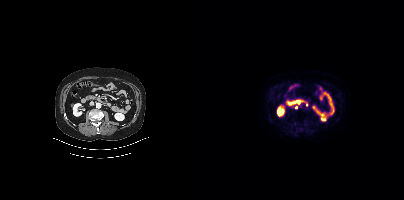
Findings: Coordinates are pixels of the whole 404×200 image, on the PET (right) panel. (showing 1 of 2 foci) Small PSMA-avid focus (2 to 4 PET voxels across) near (center x, center y): (306, 105).
Technique: Left: CT. Right: PSMA PET, same axial level, 18F-PSMA tracer.